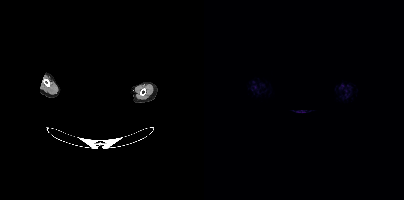
A rectangular block over the head has been blanked out for de-identification. Paired axial CT (left) and PSMA PET (right), 18F tracer. Slice 412 of 415. No tumor lesions annotated on this slice.